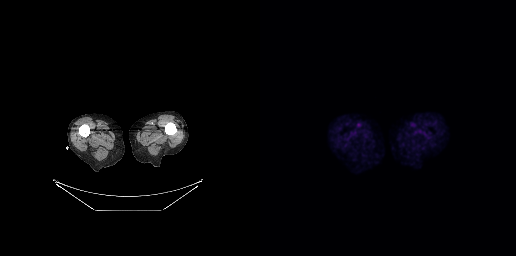
Findings: No PSMA-avid tumor lesions on this slice.
Technique: Paired axial CT (left) and PSMA PET (right), [18F]PSMA-1007 tracer. slice 18 of 263.